Left: CT. Right: PSMA PET, same axial level, [18F]PSMA-1007 tracer. Slice 45 of 263.
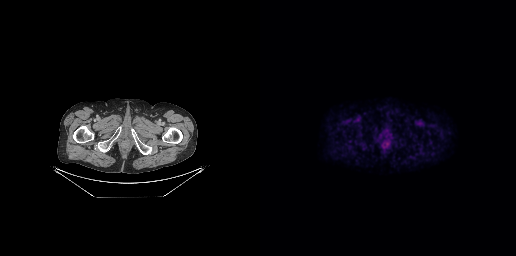
No PSMA-avid tumor lesions on this slice.